Technique: Paired axial CT (left) and PSMA PET (right), [18F]PSMA-1007 tracer. acquired on Siemens Biograph mCT Flow 20. slice position z = -1989 mm.
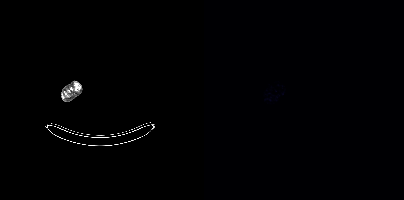
Findings: Negative for PSMA-avid disease on this slice.